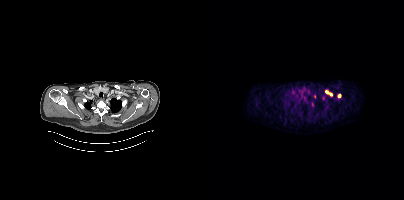
Paired axial CT (left) and PSMA PET (right), [68Ga]Ga-PSMA-11 tracer. Coordinates are pixels of the whole 404×200 image, on the PET (right) panel. PSMA-avid tumor lesion bounding box (x1, y1, x2, y2): x1=325 y1=90 x2=332 y2=95. Small PSMA-avid foci (2 to 4 PET voxels across) near (center x, center y): (323, 98) | (339, 95) | (314, 96) | (312, 104).